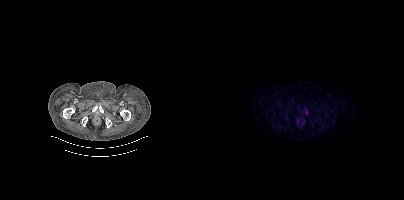
Coordinates are pixels of the whole 404×200 image, on the PET (right) panel. Small PSMA-avid focus (2 to 4 PET voxels across) near (center x, center y): (306, 111).
modality: PSMA PET/CT | tracer: 18F | view: axial